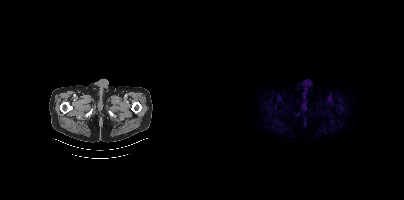
modality: PSMA PET/CT | tracer: 18F-PSMA | view: axial
No tumor lesions annotated on this slice.